Paired axial CT (left) and PSMA PET (right), [68Ga]Ga-PSMA-11 tracer. Acquired on Siemens Biograph 64-4R TruePoint. PET matrix 168×168, 4.1 mm in-plane voxel size.
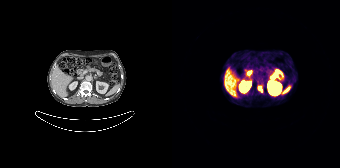
Coordinates are pixels of the whole 340×168 image, on the PET (right) panel. PSMA-avid tumor lesion bounding boxes:
| # | x0 | y0 | x1 | y1 |
|---|---|---|---|---|
| 1 | 259 | 87 | 262 | 91 |